modality: PSMA PET/CT | tracer: [18F]PSMA-1007 | view: axial | PET matrix: 200×200
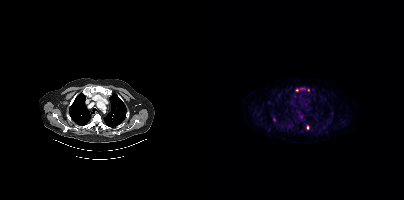
Coordinates are pixels of the whole 404×200 image, on the PET (right) panel. (showing 4 of 6 foci) Small PSMA-avid foci (2 to 4 PET voxels across) near (center x, center y): (297, 90) (307, 127) (308, 89) (274, 119).